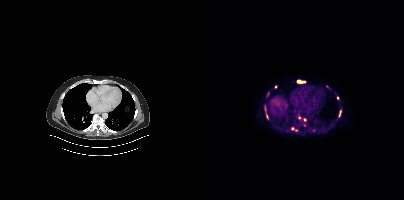
Coordinates are pixels of the whole 404×200 image, on the PET (right) panel. (showing 8 of 10 foci) PSMA-avid tumor lesion bounding boxes (x0,y0,x1,y1): [297,80,305,83] [339,111,340,116]. Small PSMA-avid foci (2 to 4 PET voxels across) near (center x, center y): (292, 128) (304, 119) (337, 98) (275, 86) (299, 117) (296, 130).